Left: CT. Right: PSMA PET, same axial level, 18F-PSMA tracer. PET matrix 200×200, 4.1 mm in-plane voxel size.
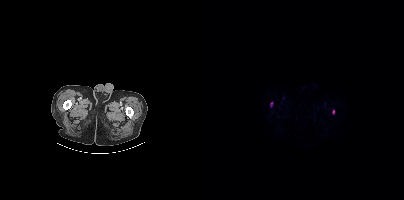
Coordinates are pixels of the whole 404×200 image, on the PET (right) panel. PSMA-avid tumor lesion bounding boxes (x1, y1, x2, y2): x1=332 y1=109 x2=334 y2=114 / x1=270 y1=102 x2=272 y2=106.